- Left: CT. Right: PSMA PET, same axial level, 18F-PSMA tracer
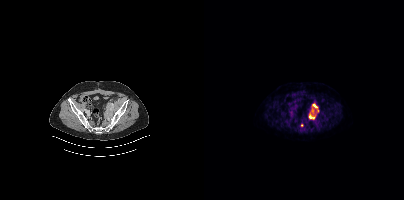
Findings: Coordinates are pixels of the whole 404×200 image, on the PET (right) panel. PSMA-avid tumor lesion bounding box (x0,y0,x1,y1): [308,103,318,119].